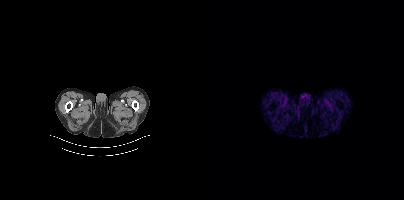
modality: PSMA PET/CT | tracer: [68Ga]Ga-PSMA-11 | view: axial
No PSMA-avid tumor lesions on this slice.